modality: PSMA PET/CT | tracer: [18F]PSMA-1007 | view: axial | PET matrix: 200×200
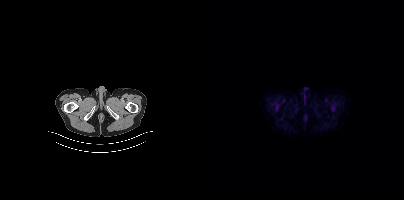
Negative for PSMA-avid disease on this slice.